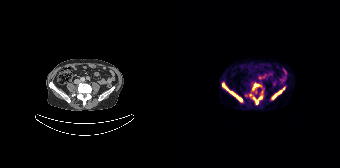
{"modality":"PSMA PET/CT","view":"axial","tracer":"68Ga-PSMA","image_size":[340,168],"boxes_on":"pet_panel","coord_format":"x0,y0,x1,y1","partial":true,"lesion_bboxes":[[222,83,242,101],[253,95,262,104],[272,88,284,98],[252,83,259,90]]}